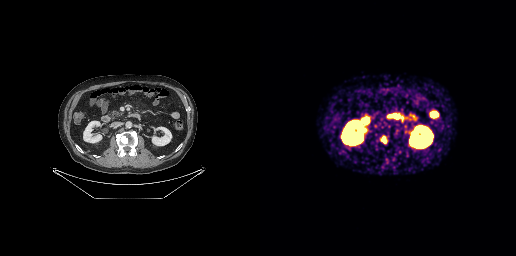
Coordinates are pixels of the whole 516×256 image, on the PET (right) panel. PSMA-avid tumor lesion bounding box (x0,y0,x1,y1): [381,136,386,143].
modality: PSMA PET/CT | tracer: [68Ga]Ga-PSMA-11 | view: axial | PET matrix: 256×256